Paired axial CT (left) and PSMA PET (right), 18F-PSMA tracer. PET matrix 200×200, 4.1 mm in-plane voxel size.
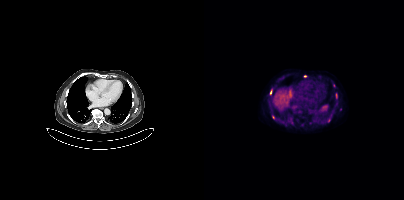
Coordinates are pixels of the whole 404×200 image, on the PET (right) panel. (showing 4 of 8 foci) PSMA-avid tumor lesion bounding boxes (x0,y0,x1,y1): [289,120,293,123] [270,90,271,94]. Small PSMA-avid foci (2 to 4 PET voxels across) near (center x, center y): (273, 117) (305, 75).